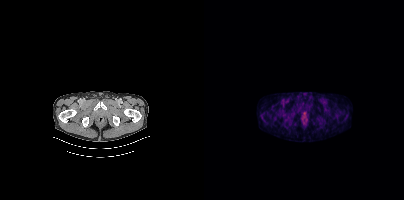
Two-panel axial: CT | PSMA PET, 18F-PSMA tracer. Acquired on Siemens Biograph mCT Flow 20. Slice position z = -568 mm. No PSMA-avid tumor lesions on this slice.